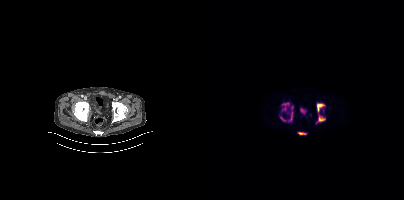
{"image_size":[404,200],"boxes_on":"pet_panel","coord_format":"x0,y0,x1,y1","lesion_bboxes":[[317,104,324,111],[318,115,325,121],[282,102,288,110],[298,132,306,134],[290,112,292,120],[280,117,285,121]],"modality":"PSMA PET/CT","view":"axial","tracer":"[18F]PSMA-1007"}